Technique: Paired axial CT (left) and PSMA PET (right), 18F tracer.
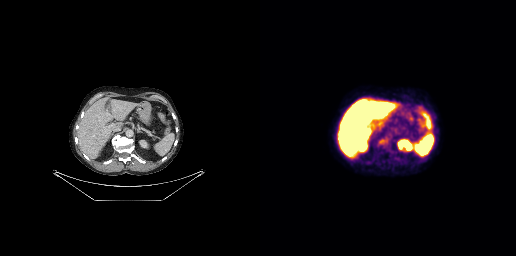
Findings: This slice has no annotated PSMA-avid lesion.